- head region blanked for anonymization (face removed)
- Left: CT. Right: PSMA PET, same axial level, 68Ga-PSMA tracer
- acquired on Siemens Biograph 64-4R TruePoint
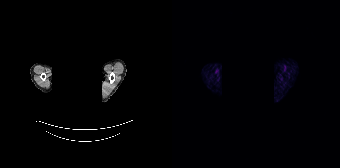
Findings: This slice has no annotated PSMA-avid lesion.